Two-panel axial: CT | PSMA PET, [18F]PSMA-1007 tracer. PET matrix 200×200, 4.1 mm in-plane voxel size.
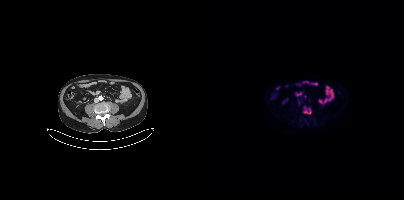
Coordinates are pixels of the whole 404×200 image, on the PET (right) panel. (showing 1 of 4 foci) Small PSMA-avid focus (2 to 4 PET voxels across) near (center x, center y): (305, 96).